Technique: Paired axial CT (left) and PSMA PET (right), 18F tracer. acquired on Siemens Biograph mCT Flow 20.
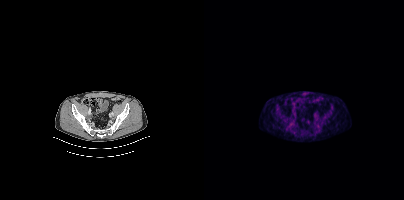
Findings: Negative for PSMA-avid disease on this slice.